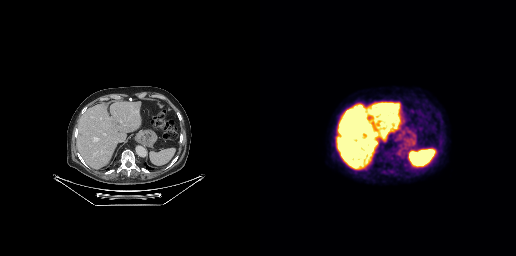
Findings: This slice has no annotated PSMA-avid lesion.
- Two-panel axial: CT | PSMA PET, 18F-PSMA tracer
- PET matrix 256×256, 2.7 mm in-plane voxel size